- Left: CT. Right: PSMA PET, same axial level, 18F-PSMA tracer
- acquired on Siemens Biograph mCT Flow 20
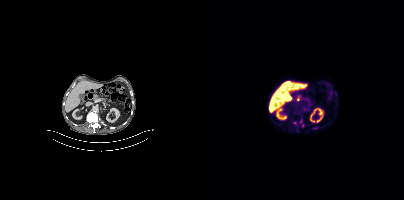
Findings: Coordinates are pixels of the whole 404×200 image, on the PET (right) panel. PSMA-avid tumor lesion bounding box (x0,y0,x1,y1): [314,127,318,129]. Small PSMA-avid foci (2 to 4 PET voxels across) near (center x, center y): (300, 121) (302, 125) (294, 122).